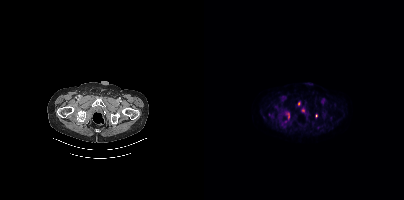
modality: PSMA PET/CT | tracer: 18F-PSMA | view: axial
Coordinates are pixels of the whole 404×200 image, on the PET (right) panel. Small PSMA-avid focus (2 to 4 PET voxels across) near (center x, center y): (316, 115).